modality: PSMA PET/CT | tracer: 68Ga-PSMA | view: axial | PET matrix: 200×200
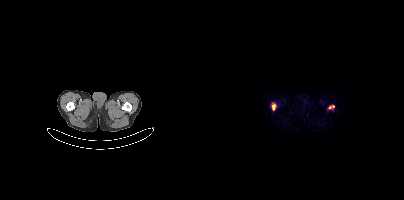
Coordinates are pixels of the whole 404×200 image, on the PET (right) panel. PSMA-avid tumor lesion bounding boxes (x0,y0,x1,y1): [272,104,275,110]; [329,105,334,108].